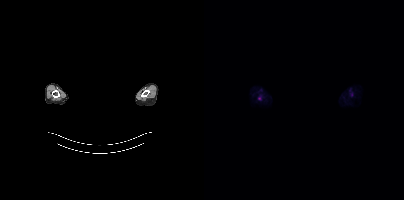
Coordinates are pixels of the whole 404×200 image, on the PET (right) panel. (showing 1 of 2 foci) Small PSMA-avid focus (2 to 4 PET voxels across) near (center x, center y): (259, 98).
deidentification: privacy mask over head | modality: PSMA PET/CT | tracer: [18F]PSMA-1007 | view: axial | PET matrix: 200×200